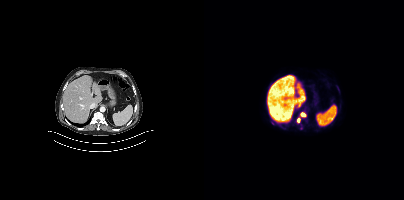
Coordinates are pixels of the whole 404×200 image, on the PET (right) panel. (showing 2 of 3 foci) PSMA-avid tumor lesion bounding boxes (x0, y0)-(x1, y1): (300, 112)-(306, 117) / (297, 117)-(300, 122).